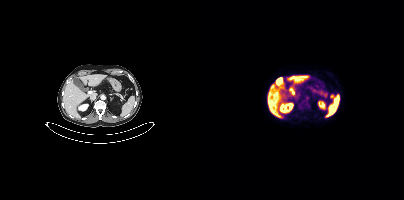
Paired axial CT (left) and PSMA PET (right), 18F tracer. Coordinates are pixels of the whole 404×200 image, on the PET (right) panel. Small PSMA-avid focus (2 to 4 PET voxels across) near (center x, center y): (331, 95).